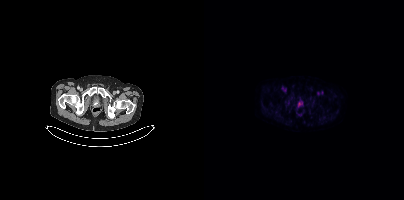
- Paired axial CT (left) and PSMA PET (right), [18F]PSMA-1007 tracer
- acquired on Siemens Biograph mCT Flow 20
- slice position z = -1565 mm
- PET matrix 200×200, 4.1 mm in-plane voxel size
Findings: This slice has no annotated PSMA-avid lesion.